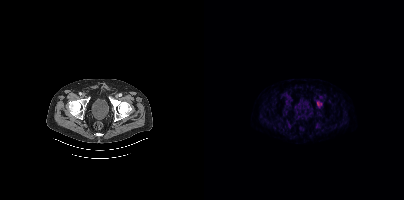
Technique: Paired axial CT (left) and PSMA PET (right), 18F-PSMA tracer. acquired on Siemens Biograph mCT Flow 20.
Findings: Coordinates are pixels of the whole 404×200 image, on the PET (right) panel. Small PSMA-avid focus (2 to 4 PET voxels across) near (center x, center y): (317, 103).